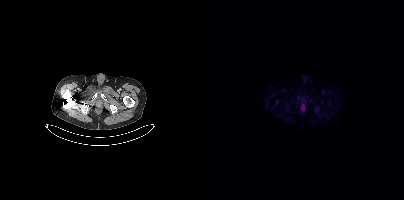
modality: PSMA PET/CT | tracer: 18F-PSMA | view: axial | PET matrix: 200×200
Coordinates are pixels of the whole 404×200 image, on the PET (right) panel. Small PSMA-avid focus (2 to 4 PET voxels across) near (center x, center y): (297, 97).